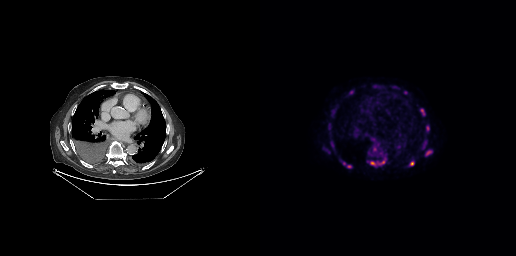
Coordinates are pixels of the whole 516×256 image, on the PET (right) panel. (showing 8 of 11 foci) PSMA-avid tumor lesion bounding boxes (x1, y1, x2, y2): x1=409 y1=161 x2=414 y2=165 / x1=370 y1=161 x2=375 y2=164 / x1=421 y1=109 x2=424 y2=114. Small PSMA-avid foci (2 to 4 PET voxels across) near (center x, center y): (427, 152) / (382, 162) / (427, 128) / (349, 166) / (332, 144).